modality: PSMA PET/CT | tracer: 18F | view: axial
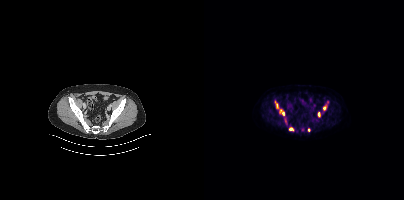
Coordinates are pixels of the whole 404×200 image, on the PET (right) panel. PSMA-avid tumor lesion bounding boxes (x0, y0)-(x1, y1): (280, 109)-(284, 115) | (289, 127)-(293, 130) | (276, 103)-(278, 108) | (318, 112)-(319, 116). Small PSMA-avid foci (2 to 4 PET voxels across) near (center x, center y): (324, 108) | (308, 130).